modality: PSMA PET/CT | tracer: 68Ga | view: axial | PET matrix: 200×200
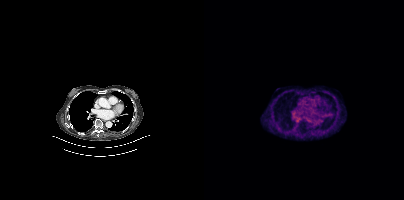
This slice has no annotated PSMA-avid lesion.